Two-panel axial: CT | PSMA PET, [18F]PSMA-1007 tracer.
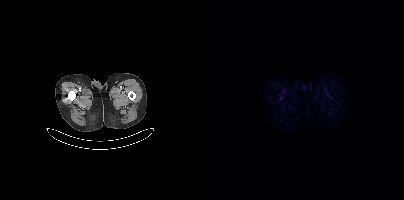
Negative for PSMA-avid disease on this slice.